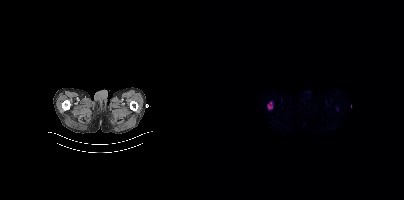
Coordinates are pixels of the whole 404×200 image, on the PET (right) panel. PSMA-avid tumor lesion bounding box (x0,y0,x1,y1): [268,102,272,109].